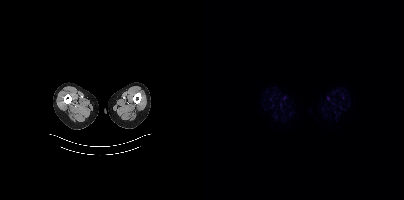
Findings: No PSMA-avid tumor lesions on this slice.
Technique: Paired axial CT (left) and PSMA PET (right), [18F]PSMA-1007 tracer. slice position z = -915 mm. PET matrix 200×200, 4.1 mm in-plane voxel size.